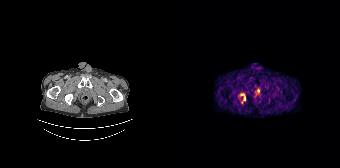
Coordinates are pixels of the whole 340×168 image, on the PET (right) panel. (showing 2 of 3 foci) Small PSMA-avid foci (2 to 4 PET voxels across) near (center x, center y): (244, 98), (242, 94). Left: CT. Right: PSMA PET, same axial level, [68Ga]Ga-PSMA-11 tracer. Acquired on Siemens Biograph 64-4R TruePoint. Slice position z = -1338 mm.